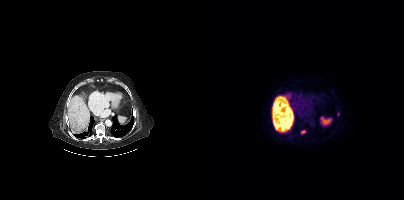
Findings: Coordinates are pixels of the whole 404×200 image, on the PET (right) panel. PSMA-avid tumor lesion bounding box (x0, y0)-(x1, y1): (301, 130)-(305, 133). Small PSMA-avid focus (2 to 4 PET voxels across) near (center x, center y): (338, 113).
- Paired axial CT (left) and PSMA PET (right), [18F]PSMA-1007 tracer
- acquired on Siemens Biograph mCT Flow 20